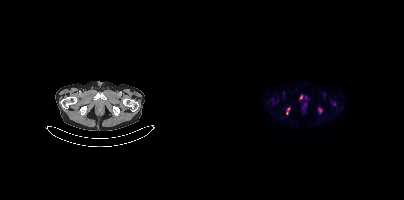
Left: CT. Right: PSMA PET, same axial level, 18F-PSMA tracer. Acquired on Siemens Biograph mCT Flow 20. Slice position z = -1514 mm. PET matrix 200×200, 4.1 mm in-plane voxel size.
Coordinates are pixels of the whole 404×200 image, on the PET (right) panel. PSMA-avid tumor lesion bounding boxes (partial; 1 more focus not listed):
| # | x0 | y0 | x1 | y1 |
|---|---|---|---|---|
| 1 | 286 | 107 | 289 | 114 |
| 2 | 300 | 95 | 302 | 99 |
| 3 | 319 | 108 | 321 | 112 |